modality: PSMA PET/CT | tracer: 68Ga | view: axial
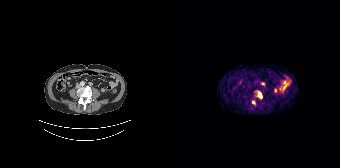
Coordinates are pixels of the whole 340×168 image, on the PET (right) panel. PSMA-avid tumor lesion bounding box (x1, y1, x2, y2): x1=259 y1=92 x2=261 y2=97. Small PSMA-avid focus (2 to 4 PET voxels across) near (center x, center y): (253, 102).